- Left: CT. Right: PSMA PET, same axial level, 68Ga-PSMA tracer
- PET matrix 168×168, 4.1 mm in-plane voxel size
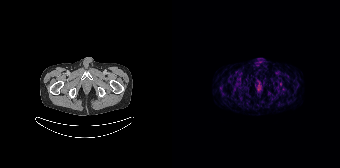
Findings: No PSMA-avid tumor lesions on this slice.